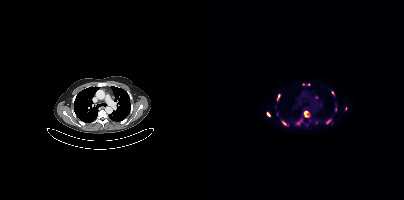
modality: PSMA PET/CT | tracer: [18F]PSMA-1007 | view: axial | PET matrix: 200×200
Coordinates are pixels of the whole 404×200 image, on the PET (right) panel. (showing 14 of 17 foci) PSMA-avid tumor lesion bounding boxes (x1, y1, x2, y2): x1=304 y1=111 x2=309 y2=116 | x1=326 y1=119 x2=331 y2=123 | x1=277 y1=94 x2=279 y2=100 | x1=267 y1=112 x2=270 y2=116 | x1=335 y1=107 x2=336 y2=111. Small PSMA-avid foci (2 to 4 PET voxels across) near (center x, center y): (346, 108) | (316, 97) | (277, 113) | (297, 123) | (303, 84) | (332, 92) | (308, 84) | (282, 121) | (316, 122).